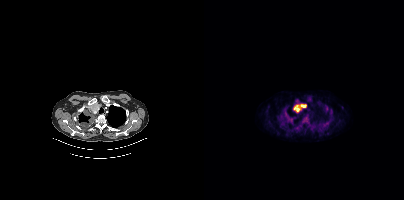
Two-panel axial: CT | PSMA PET, [18F]PSMA-1007 tracer.
Coordinates are pixels of the whole 404×200 image, on the PET (right) panel. PSMA-avid tumor lesion bounding boxes:
| # | x0 | y0 | x1 | y1 |
|---|---|---|---|---|
| 1 | 292 | 104 | 306 | 112 |
| 2 | 284 | 108 | 293 | 122 |
| 3 | 304 | 116 | 307 | 121 |
| 4 | 281 | 115 | 283 | 119 |